Technique: Paired axial CT (left) and PSMA PET (right), 18F tracer. slice position z = -332 mm.
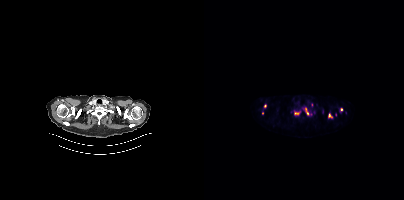
Findings: Coordinates are pixels of the whole 404×200 image, on the PET (right) panel. (showing 5 of 6 foci) PSMA-avid tumor lesion bounding boxes (x0, y0)-(x1, y1): (294, 112)-(298, 114) | (306, 108)-(308, 114). Small PSMA-avid foci (2 to 4 PET voxels across) near (center x, center y): (265, 106) | (262, 113) | (329, 115).